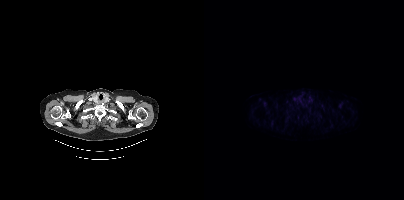
{"modality":"PSMA PET/CT","view":"axial","tracer":"[18F]PSMA-1007","image_size":[404,200],"boxes_on":"pet_panel","coord_format":"x0,y0,x1,y1","psma_avid_lesions":false}